modality: PSMA PET/CT | tracer: 18F | view: axial | PET matrix: 200×200
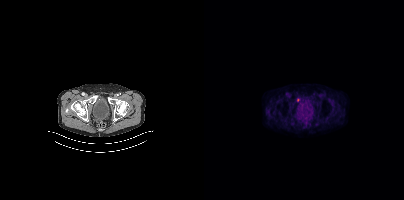
Coordinates are pixels of the whole 404×200 image, on the PET (right) panel. Small PSMA-avid focus (2 to 4 PET voxels across) near (center x, center y): (297, 100).